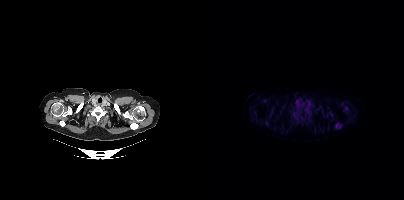
Findings: Coordinates are pixels of the whole 404×200 image, on the PET (right) panel. PSMA-avid tumor lesion bounding boxes (x1, y1, x2, y2): x1=335 y1=123 x2=342 y2=128 / x1=308 y1=113 x2=310 y2=117. Small PSMA-avid foci (2 to 4 PET voxels across) near (center x, center y): (346, 108) / (303, 107) / (294, 115) / (302, 120) / (267, 124).
- Left: CT. Right: PSMA PET, same axial level, 18F tracer
- acquired on Siemens Biograph mCT Flow 20
- slice 403 of 464
- PET matrix 200×200, 4.1 mm in-plane voxel size